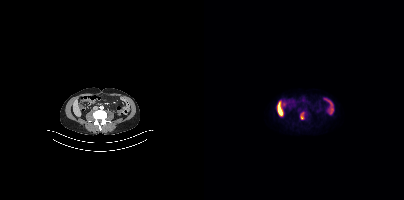
Coordinates are pixels of the whole 404×200 image, on the PET (right) panel. Small PSMA-avid focus (2 to 4 PET voxels across) near (center x, center y): (302, 117).
modality: PSMA PET/CT | tracer: 18F | view: axial | PET matrix: 200×200